Technique: Two-panel axial: CT | PSMA PET, 18F-PSMA tracer. acquired on Siemens Biograph mCT Flow 20. slice position z = -1362 mm.
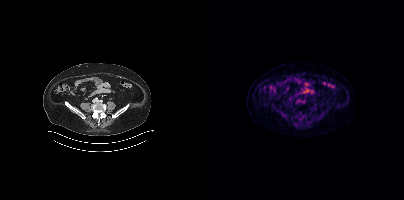
Findings: No tumor lesions annotated on this slice.